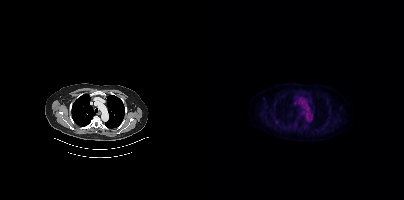
Paired axial CT (left) and PSMA PET (right), 18F tracer. Acquired on Siemens Biograph mCT Flow 20. Coordinates are pixels of the whole 404×200 image, on the PET (right) panel. Small PSMA-avid focus (2 to 4 PET voxels across) near (center x, center y): (276, 121).